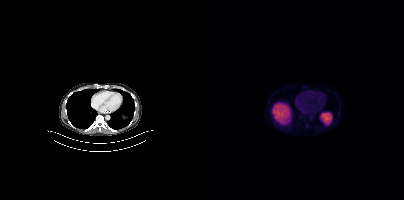
Technique: Two-panel axial: CT | PSMA PET, 18F-PSMA tracer. PET matrix 200×200, 4.1 mm in-plane voxel size.
Findings: No tumor lesions annotated on this slice.